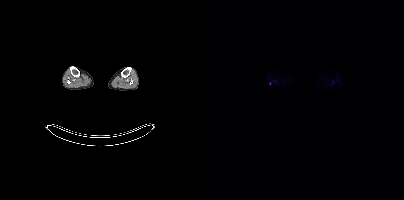
Only PSMA-avid lesion pieces thinner than 2 PET voxels on this slice (not listed).